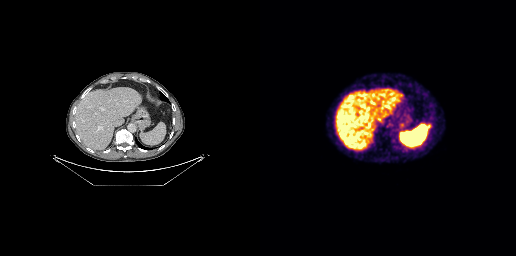
{"modality":"PSMA PET/CT","view":"axial","tracer":"68Ga","image_size":[516,256],"boxes_on":"pet_panel","coord_format":"x0,y0,x1,y1","lesion_bboxes":[[427,123,431,127]]}